Paired axial CT (left) and PSMA PET (right), 68Ga-PSMA tracer. Acquired on GE Discovery 690.
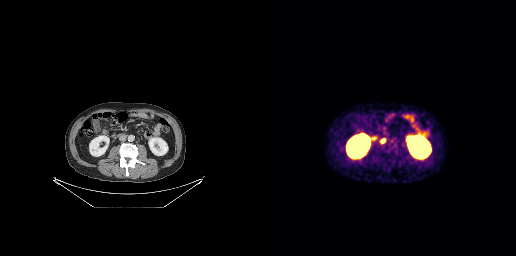
Coordinates are pixels of the whole 516×256 image, on the PET (right) panel. PSMA-avid tumor lesion bounding boxes:
| # | x0 | y0 | x1 | y1 |
|---|---|---|---|---|
| 1 | 380 | 138 | 385 | 143 |